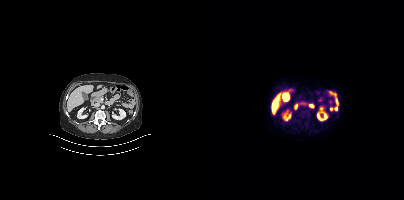
Findings: No tumor lesions annotated on this slice.
- Left: CT. Right: PSMA PET, same axial level, [18F]PSMA-1007 tracer